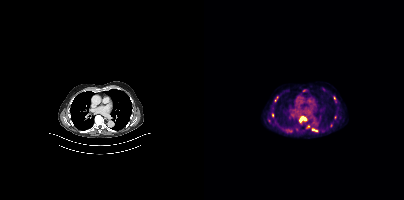
Coordinates are pixels of the whole 404×200 image, on the PET (right) panel. (showing 6 of 9 foci) PSMA-avid tumor lesion bounding boxes (x0,y0,x1,y1): [299,116,307,122], [312,128,317,131], [287,129,292,132]. Small PSMA-avid foci (2 to 4 PET voxels across) near (center x, center y): (272, 115), (308, 126), (275, 100).